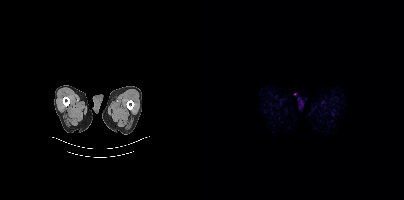
No tumor lesions annotated on this slice.